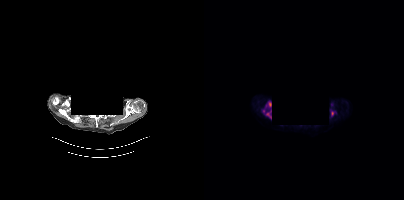
Coordinates are pixels of the whole 404×200 image, on the PET (right) panel. (showing 4 of 5 foci) PSMA-avid tumor lesion bounding boxes (x0, y0)-(x1, y1): (266, 110)-(271, 119); (268, 102)-(271, 107); (331, 111)-(333, 115). Small PSMA-avid focus (2 to 4 PET voxels across) near (center x, center y): (263, 111).
modality: PSMA PET/CT | tracer: 18F | view: axial | PET matrix: 200×200 | redaction: privacy mask over head